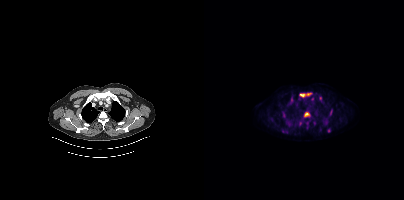
Technique: Two-panel axial: CT | PSMA PET, 18F tracer. slice position z = -996 mm. PET matrix 200×200, 4.1 mm in-plane voxel size.
Findings: Coordinates are pixels of the whole 404×200 image, on the PET (right) panel. (showing 10 of 11 foci) PSMA-avid tumor lesion bounding boxes (x0,y0,x1,y1): [299,93,311,97] [304,112,310,116] [291,97,293,101]. Small PSMA-avid foci (2 to 4 PET voxels across) near (center x, center y): (283, 130) (320, 98) (283, 115) (329, 130) (300, 123) (307, 123) (331, 110).